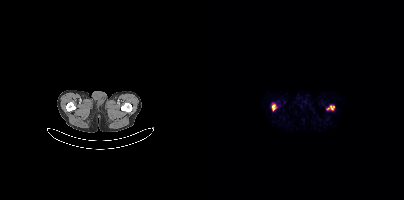
Coordinates are pixels of the whole 404×200 image, on the PET (right) panel. PSMA-avid tumor lesion bounding boxes (x1, y1, x2, y2): x1=272 y1=104 x2=275 y2=110; x1=328 y1=106 x2=334 y2=109. Left: CT. Right: PSMA PET, same axial level, 68Ga-PSMA tracer. Acquired on Siemens Biograph mCT Flow 20. Slice 16 of 393. PET matrix 200×200, 4.1 mm in-plane voxel size.